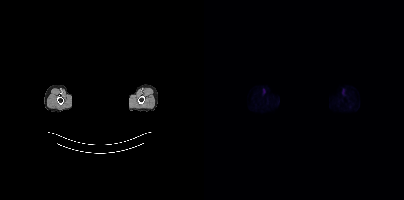
redaction: face masked with black rectangle | modality: PSMA PET/CT | tracer: 18F | view: axial
Negative for PSMA-avid disease on this slice.